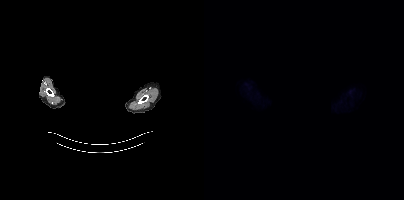
This slice has no annotated PSMA-avid lesion. An anonymization step blacked out a rectangle over the head in this scan. Left: CT. Right: PSMA PET, same axial level, 18F tracer. Slice 349 of 383.